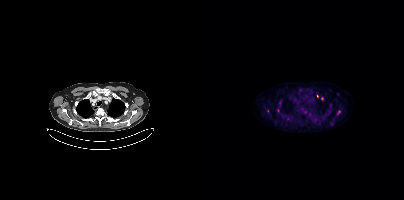
- Paired axial CT (left) and PSMA PET (right), 18F tracer
- acquired on Siemens Biograph mCT Flow 20
- slice position z = -966 mm
Findings: Coordinates are pixels of the whole 404×200 image, on the PET (right) panel. (showing 2 of 5 foci) Small PSMA-avid foci (2 to 4 PET voxels across) near (center x, center y): (317, 96) | (322, 98).